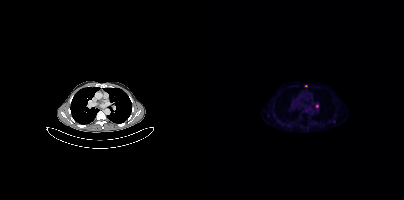
Technique: Two-panel axial: CT | PSMA PET, 68Ga-PSMA tracer. slice position z = -1236 mm. PET matrix 200×200, 4.1 mm in-plane voxel size.
Findings: Coordinates are pixels of the whole 404×200 image, on the PET (right) panel. Small PSMA-avid foci (2 to 4 PET voxels across) near (center x, center y): (317, 106); (305, 85).